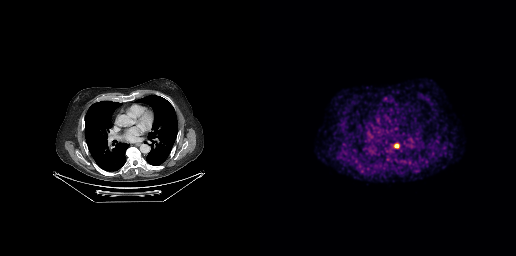
- Two-panel axial: CT | PSMA PET, 18F tracer
- acquired on GE Discovery 690
Findings: Coordinates are pixels of the whole 516×256 image, on the PET (right) panel. Small PSMA-avid focus (2 to 4 PET voxels across) near (center x, center y): (396, 146).